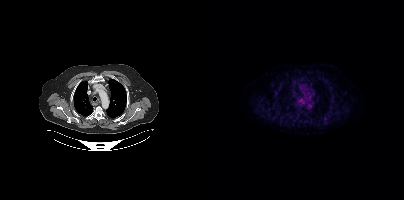
Paired axial CT (left) and PSMA PET (right), 18F-PSMA tracer. Slice position z = -209 mm. This slice has no annotated PSMA-avid lesion.